- Left: CT. Right: PSMA PET, same axial level, [68Ga]Ga-PSMA-11 tracer
- slice 249 of 411
- PET matrix 200×200, 4.1 mm in-plane voxel size
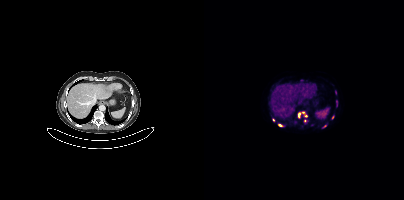
Findings: Coordinates are pixels of the whole 404×200 image, on the PET (right) panel. PSMA-avid tumor lesion bounding boxes (x1, y1, x2, y2): x1=303 y1=112 x2=307 y2=117 | x1=278 y1=124 x2=282 y2=126 | x1=336 y1=102 x2=337 y2=106 | x1=335 y1=90 x2=336 y2=94 | x1=298 y1=113 x2=300 y2=117. Small PSMA-avid foci (2 to 4 PET voxels across) near (center x, center y): (324, 126) | (305, 120) | (332, 117) | (273, 120).